Paired axial CT (left) and PSMA PET (right), [18F]PSMA-1007 tracer. PET matrix 200×200, 4.1 mm in-plane voxel size.
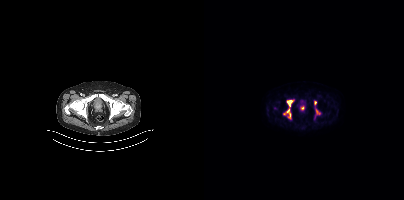
Coordinates are pixels of the whole 404×200 image, on the PET (right) panel. PSMA-avid tumor lesion bounding boxes (partial; 1 more focus not listed):
| # | x0 | y0 | x1 | y1 |
|---|---|---|---|---|
| 1 | 287 | 100 | 293 | 106 |
| 2 | 284 | 108 | 290 | 118 |
| 3 | 315 | 108 | 320 | 114 |
| 4 | 314 | 101 | 316 | 105 |
Small PSMA-avid focus (2 to 4 PET voxels across) near (center x, center y): (302, 107).